Left: CT. Right: PSMA PET, same axial level, 18F tracer. Slice position z = -840 mm.
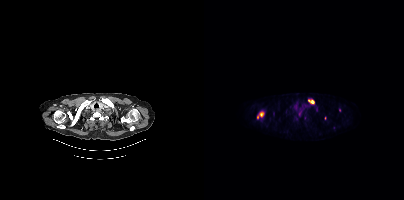
Coordinates are pixels of the whole 404×200 image, on the PET (right) panel. PSMA-avid tumor lesion bounding boxes (partial; 3 more foci not listed):
| # | x0 | y0 | x1 | y1 |
|---|---|---|---|---|
| 1 | 257 | 112 | 263 | 118 |
| 2 | 308 | 99 | 314 | 103 |
| 3 | 273 | 111 | 274 | 116 |
Small PSMA-avid foci (2 to 4 PET voxels across) near (center x, center y): (316, 109); (339, 110); (299, 113).